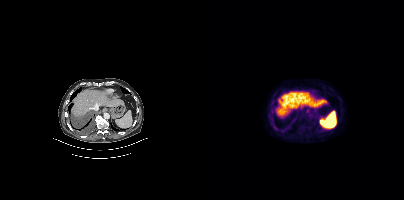
{"modality":"PSMA PET/CT","view":"axial","tracer":"18F","image_size":[404,200],"boxes_on":"pet_panel","coord_format":"x0,y0,x1,y1","lesion_bboxes":[[273,124,278,130],[283,127,288,131]]}